Left: CT. Right: PSMA PET, same axial level, [68Ga]Ga-PSMA-11 tracer. PET matrix 168×168, 4.1 mm in-plane voxel size.
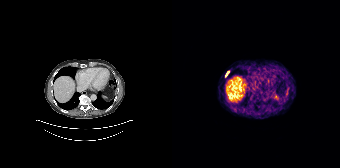
Coordinates are pixels of the whole 340×168 image, on the PET (right) panel. Small PSMA-avid focus (2 to 4 PET voxels across) near (center x, center y): (227, 72).